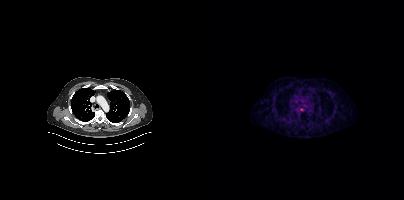
{"image_size":[404,200],"boxes_on":"pet_panel","coord_format":"x0,y0,x1,y1","psma_avid_lesions":false,"modality":"PSMA PET/CT","view":"axial","tracer":"68Ga-PSMA"}